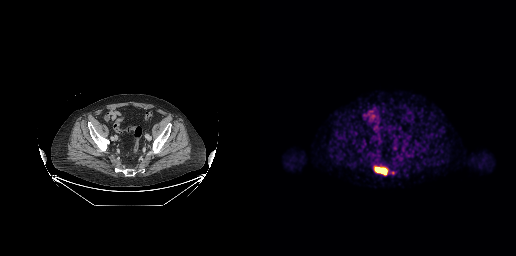
Coordinates are pixels of the whole 516×256 image, on the PET (right) panel. PSMA-avid tumor lesion bounding box (x1, y1, x2, y2): x1=374 y1=166 x2=387 y2=175.
modality: PSMA PET/CT | tracer: 18F-PSMA | view: axial | PET matrix: 256×256